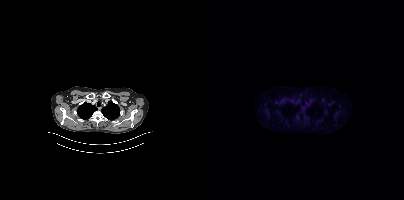
No PSMA-avid tumor lesions on this slice.